Paired axial CT (left) and PSMA PET (right), 68Ga tracer. PET matrix 256×256, 2.7 mm in-plane voxel size.
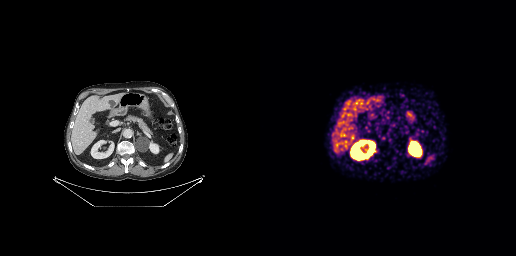
This slice has no annotated PSMA-avid lesion.